modality: PSMA PET/CT | tracer: [18F]PSMA-1007 | view: axial
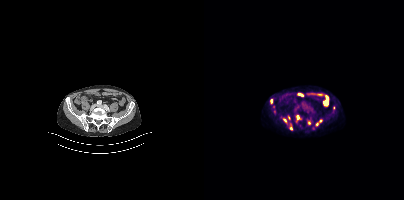
Coordinates are pixels of the whole 404×200 image, on the PET (right) panel. PSMA-avid tumor lesion bounding boxes (x0, y0)-(x1, y1): (296, 115)-(299, 119) / (271, 99)-(272, 103). Small PSMA-avid foci (2 to 4 PET voxels across) near (center x, center y): (289, 117) / (291, 128) / (317, 124) / (333, 107) / (285, 120) / (309, 123) / (320, 121).